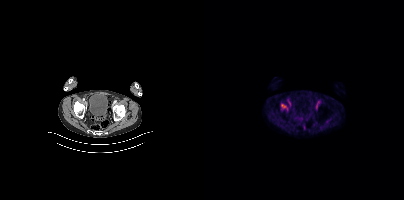
Coordinates are pixels of the whole 404×200 image, on the PET (right) panel. Small PSMA-avid focus (2 to 4 PET voxels across) near (center x, center y): (283, 105).